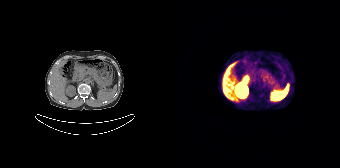
{"image_size":[340,168],"boxes_on":"pet_panel","coord_format":"x0,y0,x1,y1","psma_avid_lesions":false,"modality":"PSMA PET/CT","view":"axial","tracer":"68Ga"}